Left: CT. Right: PSMA PET, same axial level, 18F tracer. Acquired on Siemens Biograph mCT Flow 20. Slice position z = -903 mm. PET matrix 200×200, 4.1 mm in-plane voxel size.
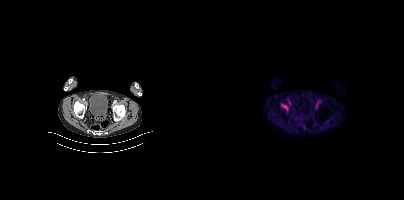
Coordinates are pixels of the whole 404×200 image, on the PET (right) panel. (showing 1 of 2 foci) Small PSMA-avid focus (2 to 4 PET voxels across) near (center x, center y): (285, 107).